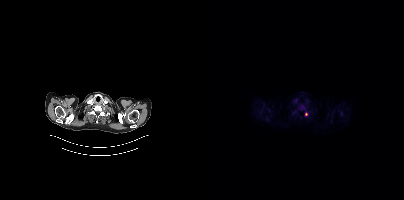
- Left: CT. Right: PSMA PET, same axial level, [18F]PSMA-1007 tracer
- acquired on Siemens Biograph mCT Flow 20
Findings: Only PSMA-avid lesion pieces thinner than 2 PET voxels on this slice (not listed).